Technique: Paired axial CT (left) and PSMA PET (right), 18F tracer. slice position z = -913 mm.
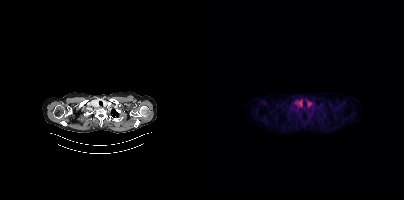
Findings: No tumor lesions annotated on this slice.